modality: PSMA PET/CT | tracer: [18F]PSMA-1007 | view: axial | PET matrix: 200×200
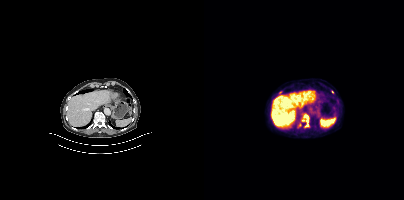
Coordinates are pixels of the whole 404×200 image, on the PET (right) panel. (showing 2 of 3 foci) PSMA-avid tumor lesion bounding box (x0, y0)-(x1, y1): (304, 115)-(308, 127). Small PSMA-avid focus (2 to 4 PET voxels across) near (center x, center y): (332, 92).